Technique: Paired axial CT (left) and PSMA PET (right), 18F tracer. slice position z = -320 mm.
Note: An anonymization step blacked out a rectangle over the head in this scan.
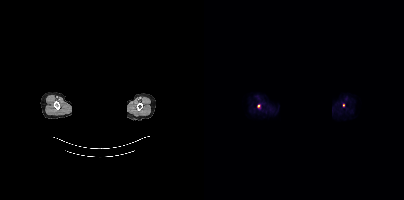
Findings: Coordinates are pixels of the whole 404×200 image, on the PET (right) panel. Small PSMA-avid foci (2 to 4 PET voxels across) near (center x, center y): (343, 105) (258, 105).